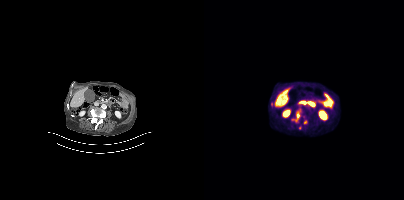
Coordinates are pixels of the whole 404×200 image, on the PET (right) panel. PSMA-avid tumor lesion bounding boxes (x1, y1, x2, y2): x1=292 y1=116 x2=301 y2=123; x1=303 y1=117 x2=307 y2=124. Small PSMA-avid focus (2 to 4 PET voxels across) near (center x, center y): (300, 127).